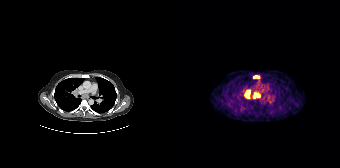
{"modality":"PSMA PET/CT","view":"axial","tracer":"68Ga","image_size":[340,168],"boxes_on":"pet_panel","coord_format":"x0,y0,x1,y1","lesion_bboxes":[[244,89,250,98],[253,92,260,98],[253,75,259,78]]}